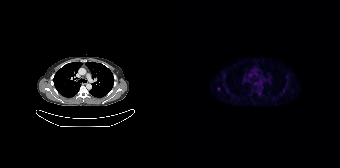
{"modality":"PSMA PET/CT","view":"axial","tracer":"[18F]PSMA-1007","image_size":[340,168],"boxes_on":"pet_panel","coord_format":"x0,y0,x1,y1","partial":true,"lesion_bboxes":[],"small_foci_centers":[[218,88]]}